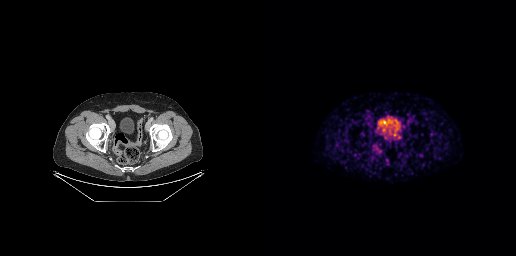
Paired axial CT (left) and PSMA PET (right), [68Ga]Ga-PSMA-11 tracer. Slice 87 of 299. PET matrix 256×256, 2.7 mm in-plane voxel size. This slice has no annotated PSMA-avid lesion.